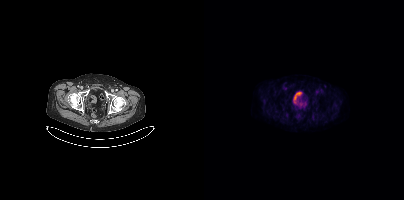
No PSMA-avid tumor lesions on this slice. Two-panel axial: CT | PSMA PET, [18F]PSMA-1007 tracer. Slice position z = -905 mm.